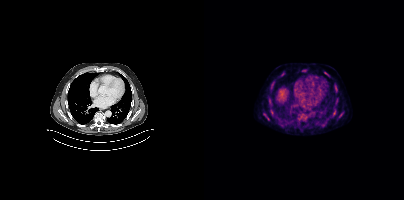
Coordinates are pixels of the whole 404×200 image, on the PET (right) panel. (showing 8 of 9 foci) PSMA-avid tumor lesion bounding boxes (x0, y0)-(x1, y1): (264, 113)-(269, 120); (301, 69)-(307, 72); (281, 72)-(284, 76); (324, 72)-(328, 75). Small PSMA-avid foci (2 to 4 PET voxels across) near (center x, center y): (336, 88); (271, 87); (272, 113); (332, 115).